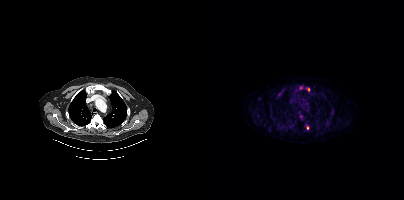
Coordinates are pixels of the whole 404×200 image, on the PET (right) panel. (showing 3 of 4 foci) PSMA-avid tumor lesion bounding box (x0,y0,x1,y1): [306,125,308,129]. Small PSMA-avid foci (2 to 4 PET voxels across) near (center x, center y): (308, 89); (300, 87). Paired axial CT (left) and PSMA PET (right), 18F-PSMA tracer. PET matrix 200×200, 4.1 mm in-plane voxel size.